Paired axial CT (left) and PSMA PET (right), [18F]PSMA-1007 tracer.
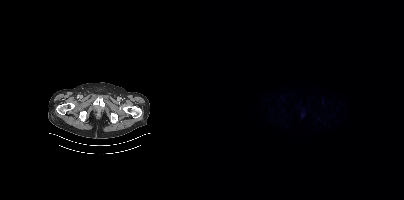
This slice has no annotated PSMA-avid lesion.